- Two-panel axial: CT | PSMA PET, 18F tracer
- slice 296 of 407
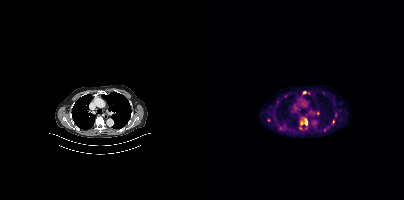
Findings: Coordinates are pixels of the whole 404×200 image, on the PET (right) panel. (showing 5 of 7 foci) PSMA-avid tumor lesion bounding box (x0,y0,x1,y1): [300,118,307,125]. Small PSMA-avid foci (2 to 4 PET voxels across) near (center x, center y): (304, 92), (268, 119), (333, 121), (324, 129).